Paired axial CT (left) and PSMA PET (right), [18F]PSMA-1007 tracer. Slice position z = -1703 mm. PET matrix 200×200, 4.1 mm in-plane voxel size.
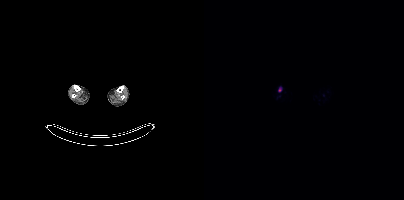
Coordinates are pixels of the whole 404×200 image, on the PET (right) panel. Small PSMA-avid focus (2 to 4 PET voxels across) near (center x, center y): (279, 89).